Technique: Left: CT. Right: PSMA PET, same axial level, 18F-PSMA tracer. acquired on GE Discovery 690. slice 261 of 299. PET matrix 256×256, 2.7 mm in-plane voxel size.
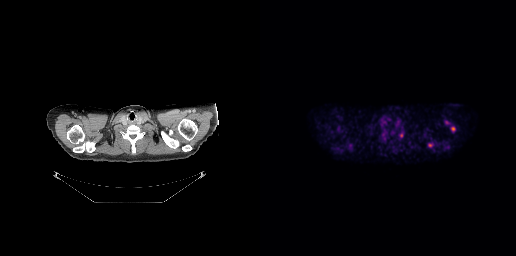
Findings: Coordinates are pixels of the whole 516×256 image, on the PET (right) panel. PSMA-avid tumor lesion bounding boxes (x0,y0,x1,y1): [451,127,455,131] [428,144,432,146]. Small PSMA-avid foci (2 to 4 PET voxels across) near (center x, center y): (446, 122) (338, 128).